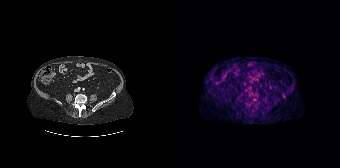
{"image_size":[340,168],"boxes_on":"pet_panel","coord_format":"x0,y0,x1,y1","lesion_bboxes":[],"small_foci_centers":[[283,96]],"modality":"PSMA PET/CT","view":"axial","tracer":"68Ga-PSMA"}